Paired axial CT (left) and PSMA PET (right), 68Ga tracer.
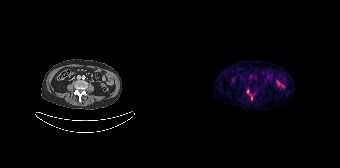
Coordinates are pixels of the whole 340×168 image, on the PET (right) panel. Small PSMA-avid foci (2 to 4 PET voxels across) near (center x, center y): (247, 91) / (251, 98).